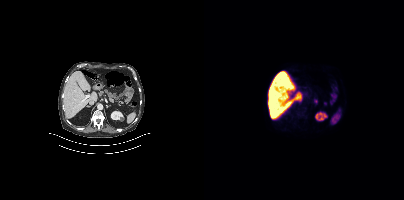
Paired axial CT (left) and PSMA PET (right), 18F-PSMA tracer. Slice position z = -704 mm. This slice has no annotated PSMA-avid lesion.